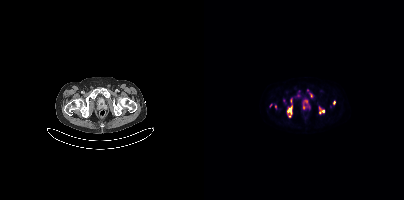
{"image_size":[404,200],"boxes_on":"pet_panel","coord_format":"x0,y0,x1,y1","partial":true,"lesion_bboxes":[[287,107,291,117],[319,109,324,112]],"small_foci_centers":[[298,95],[306,101],[304,107],[275,106],[311,95],[270,105]],"modality":"PSMA PET/CT","view":"axial","tracer":"[18F]PSMA-1007"}